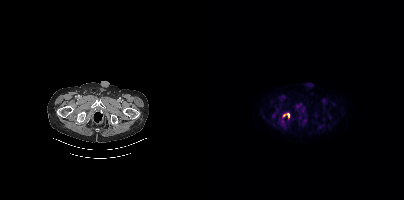
{"modality":"PSMA PET/CT","view":"axial","tracer":"18F-PSMA","image_size":[404,200],"boxes_on":"pet_panel","coord_format":"x0,y0,x1,y1","partial":true,"lesion_bboxes":[],"small_foci_centers":[[288,115]]}